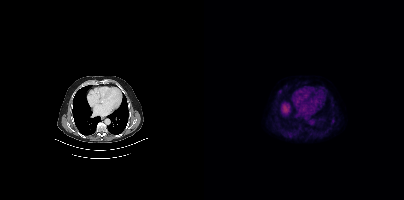
modality: PSMA PET/CT | tracer: 18F | view: axial | PET matrix: 200×200
No PSMA-avid tumor lesions on this slice.